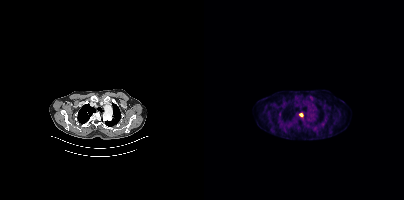
Technique: Left: CT. Right: PSMA PET, same axial level, 18F tracer. PET matrix 200×200, 4.1 mm in-plane voxel size.
Findings: Coordinates are pixels of the whole 404×200 image, on the PET (right) panel. Small PSMA-avid focus (2 to 4 PET voxels across) near (center x, center y): (300, 114).